Paired axial CT (left) and PSMA PET (right), [18F]PSMA-1007 tracer. Slice 278 of 462.
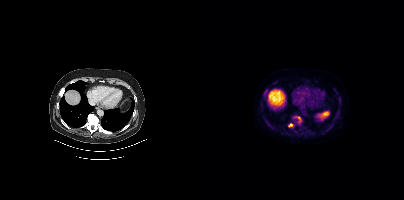
Coordinates are pixels of the whole 404×200 image, on the PET (right) panel. PSMA-avid tumor lesion bounding boxes:
| # | x0 | y0 | x1 | y1 |
|---|---|---|---|---|
| 1 | 296 | 116 | 301 | 122 |
| 2 | 288 | 123 | 293 | 127 |
Small PSMA-avid focus (2 to 4 PET voxels across) near (center x, center y): (266, 89).